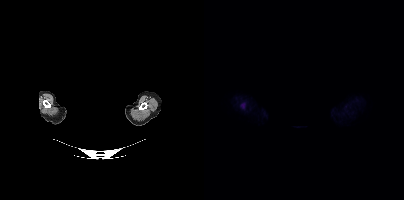
modality: PSMA PET/CT | tracer: 18F-PSMA | view: axial | de-identification: facial region redacted
Coordinates are pixels of the whole 404×200 image, on the PET (right) panel. PSMA-avid tumor lesion bounding box (x0, y0)-(x1, y1): (240, 103)-(244, 108).